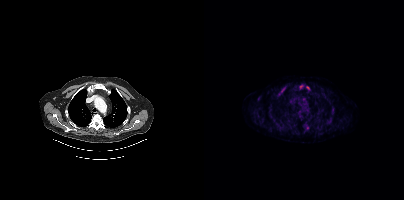
Coordinates are pixels of the whole 404×200 image, on the PET (right) panel. (showing 3 of 4 foci) PSMA-avid tumor lesion bounding box (x0, y0)-(x1, y1): (282, 87)-(285, 91). Small PSMA-avid foci (2 to 4 PET voxels across) near (center x, center y): (307, 87); (307, 127).